Left: CT. Right: PSMA PET, same axial level, 18F-PSMA tracer. Acquired on Siemens Biograph mCT Flow 20. Slice position z = -794 mm.
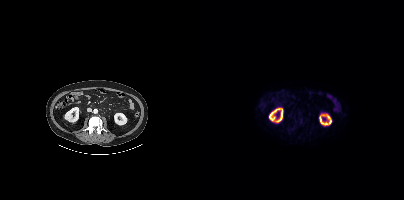
No tumor lesions annotated on this slice.